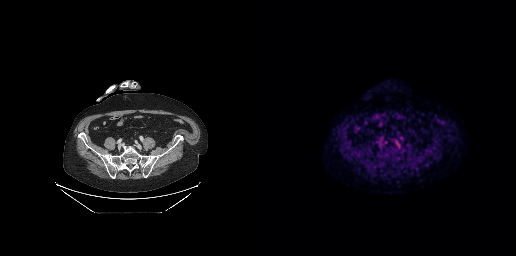
- Left: CT. Right: PSMA PET, same axial level, 18F-PSMA tracer
- acquired on GE Discovery 690
- slice position z = -591 mm
- PET matrix 256×256, 2.7 mm in-plane voxel size
Findings: Coordinates are pixels of the whole 516×256 image, on the PET (right) panel. Small PSMA-avid focus (2 to 4 PET voxels across) near (center x, center y): (398, 144).